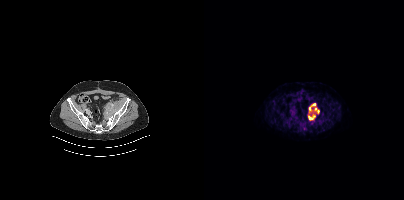
modality: PSMA PET/CT | tracer: 18F-PSMA | view: axial | PET matrix: 200×200
Coordinates are pixels of the whole 404×200 image, on the PET (right) panel. PSMA-avid tumor lesion bounding box (x0,y0,x1,y1): [308,103,319,120].